- Two-panel axial: CT | PSMA PET, 18F tracer
- acquired on Siemens Biograph mCT Flow 20
- slice 144 of 421
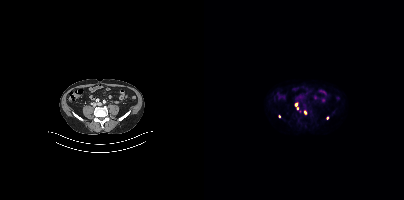
Findings: Coordinates are pixels of the whole 404×200 image, on the PET (right) panel. (showing 4 of 5 foci) Small PSMA-avid foci (2 to 4 PET voxels across) near (center x, center y): (305, 112); (295, 104); (297, 107); (327, 117).